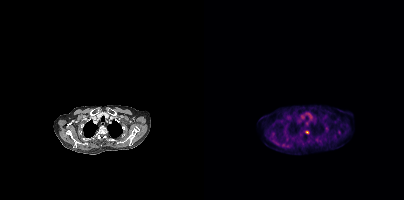
{"modality":"PSMA PET/CT","view":"axial","tracer":"[18F]PSMA-1007","image_size":[404,200],"boxes_on":"pet_panel","coord_format":"x0,y0,x1,y1","lesion_bboxes":[],"small_foci_centers":[[306,132],[273,134],[339,132]]}